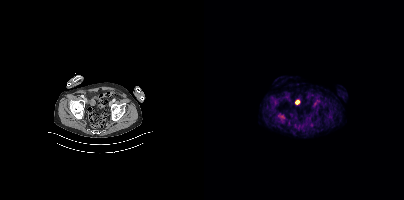
Paired axial CT (left) and PSMA PET (right), 18F-PSMA tracer. No PSMA-avid tumor lesions on this slice.